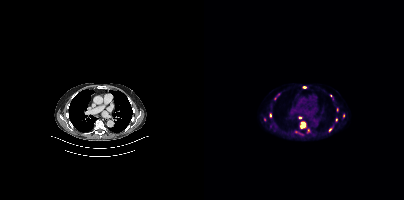
Coordinates are pixels of the whole 404×200 image, on the PET (right) panel. (showing 8 of 11 foci) PSMA-avid tumor lesion bounding boxes (x0, y0)-(x1, y1): (300, 122)-(305, 127); (269, 113)-(271, 117). Small PSMA-avid foci (2 to 4 PET voxels across) near (center x, center y): (304, 87); (330, 129); (336, 120); (331, 95); (343, 115); (264, 119).